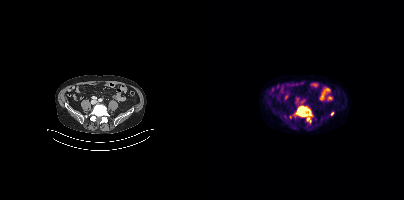
modality: PSMA PET/CT | tracer: 18F | view: axial | PET matrix: 200×200
Coordinates are pixels of the whole 404×200 image, on the PET (right) panel. (showing 3 of 4 foci) PSMA-avid tumor lesion bounding box (x1, y1, x2, y2): x1=297 y1=106 x2=311 y2=116. Small PSMA-avid foci (2 to 4 PET voxels across) near (center x, center y): (332, 113) / (308, 118).